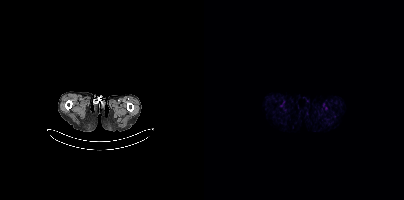
Negative for PSMA-avid disease on this slice. Left: CT. Right: PSMA PET, same axial level, 18F tracer. Acquired on Siemens Biograph mCT Flow 20. Slice position z = -1070 mm. PET matrix 200×200, 4.1 mm in-plane voxel size.